Left: CT. Right: PSMA PET, same axial level, 18F tracer. Slice position z = -597 mm. PET matrix 200×200, 4.1 mm in-plane voxel size.
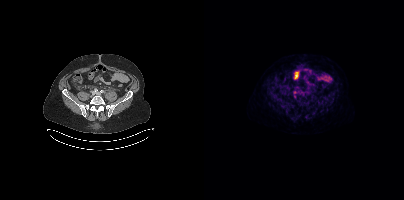
Coordinates are pixels of the whole 404×200 image, on the PET (right) panel. PSMA-avid tumor lesion bounding box (x0,y0,x1,y1): [293,94,296,98]. Small PSMA-avid focus (2 to 4 PET voxels across) near (center x, center y): (305, 97).